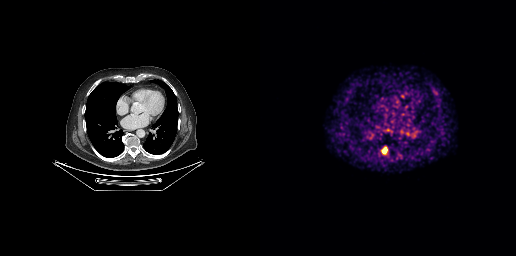
Coordinates are pixels of the whole 516×256 image, on the PET (right) panel. PSMA-avid tumor lesion bounding box (x1, y1, x2, y2): x1=382 y1=147 x2=386 y2=153.